Technique: Left: CT. Right: PSMA PET, same axial level, [18F]PSMA-1007 tracer. slice position z = -945 mm. PET matrix 200×200, 4.1 mm in-plane voxel size.
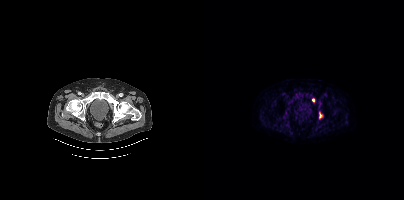
Findings: Coordinates are pixels of the whole 404×200 image, on the PET (right) panel. PSMA-avid tumor lesion bounding boxes (x0,y0,x1,y1): [319,112,322,118], [312,98,314,102].